Technique: Paired axial CT (left) and PSMA PET (right), 18F-PSMA tracer. acquired on Siemens Biograph mCT Flow 20. slice 198 of 423. PET matrix 200×200, 4.1 mm in-plane voxel size.
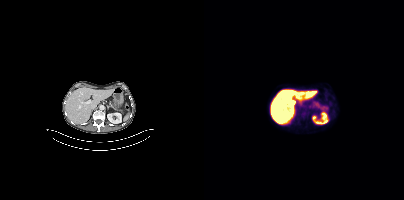
Findings: No PSMA-avid tumor lesions on this slice.